modality: PSMA PET/CT | tracer: 18F-PSMA | view: axial | PET matrix: 200×200
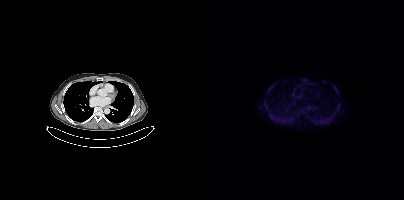
No PSMA-avid tumor lesions on this slice.